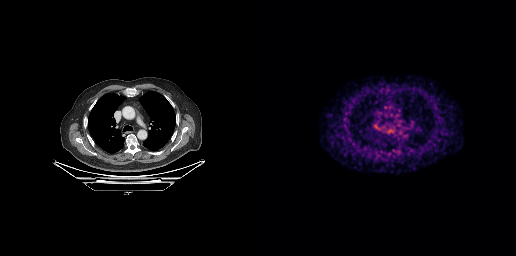
Two-panel axial: CT | PSMA PET, 68Ga tracer. Slice position z = -462 mm. No PSMA-avid tumor lesions on this slice.